Technique: Paired axial CT (left) and PSMA PET (right), 18F tracer. acquired on Siemens Biograph mCT Flow 20. slice 27 of 407.
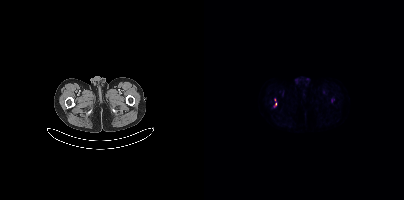
Findings: Coordinates are pixels of the whole 404×200 image, on the PET (right) panel. Small PSMA-avid foci (2 to 4 PET voxels across) near (center x, center y): (275, 104); (274, 99).